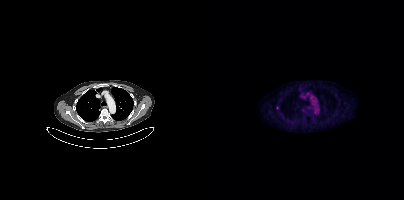
{"modality":"PSMA PET/CT","view":"axial","tracer":"18F-PSMA","image_size":[404,200],"boxes_on":"pet_panel","coord_format":"x0,y0,x1,y1","lesion_bboxes":[],"small_foci_centers":[[277,107]]}